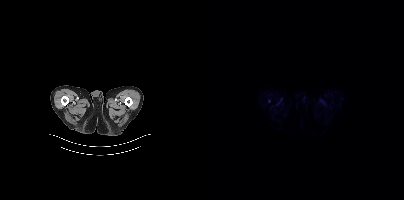
- Paired axial CT (left) and PSMA PET (right), [18F]PSMA-1007 tracer
- slice 25 of 423
- PET matrix 200×200, 4.1 mm in-plane voxel size
Findings: Only PSMA-avid lesion pieces thinner than 2 PET voxels on this slice (not listed).